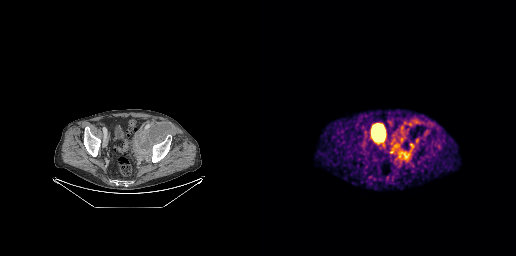
modality: PSMA PET/CT | tracer: 68Ga-PSMA | view: axial
Coordinates are pixels of the whole 516×256 image, on the PET (right) panel. PSMA-avid tumor lesion bounding box (x0,y0,x1,y1): [397,147,414,160].